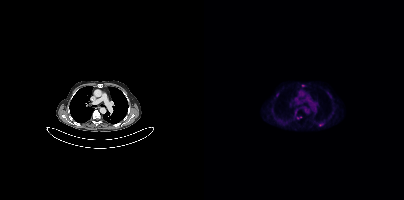
Coordinates are pixels of the whole 404×200 image, on the PET (right) panel. PSMA-avid tumor lesion bounding boxes (partial; 3 more foci not listed):
| # | x0 | y0 | x1 | y1 |
|---|---|---|---|---|
| 1 | 319 | 123 | 323 | 126 |
Left: CT. Right: PSMA PET, same axial level, 18F-PSMA tracer. Slice 276 of 391. PET matrix 200×200, 4.1 mm in-plane voxel size.